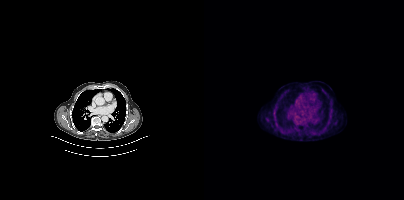
This slice has no annotated PSMA-avid lesion. Left: CT. Right: PSMA PET, same axial level, [18F]PSMA-1007 tracer. Slice position z = 394 mm. PET matrix 200×200, 4.1 mm in-plane voxel size.